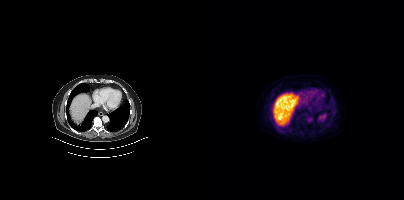
No PSMA-avid tumor lesions on this slice. Two-panel axial: CT | PSMA PET, 18F-PSMA tracer.